Left: CT. Right: PSMA PET, same axial level, [18F]PSMA-1007 tracer. Slice 68 of 367. PET matrix 200×200, 4.1 mm in-plane voxel size.
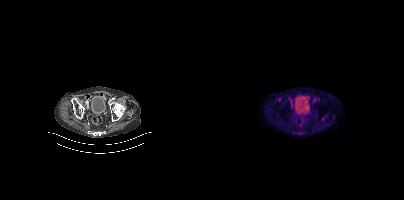
Coordinates are pixels of the whole 404×200 image, on the PET (right) panel. PSMA-avid tumor lesion bounding boxes:
| # | x0 | y0 | x1 | y1 |
|---|---|---|---|---|
| 1 | 332 | 114 | 335 | 120 |
Small PSMA-avid focus (2 to 4 PET voxels across) near (center x, center y): (314, 100).